Any black rectangle over the head is a privacy mask, not anatomy. Left: CT. Right: PSMA PET, same axial level, 18F-PSMA tracer. PET matrix 200×200, 4.1 mm in-plane voxel size.
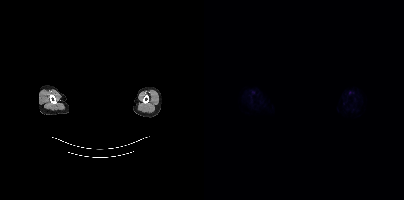
No PSMA-avid tumor lesions on this slice.